modality: PSMA PET/CT | tracer: [18F]PSMA-1007 | view: axial | PET matrix: 200×200
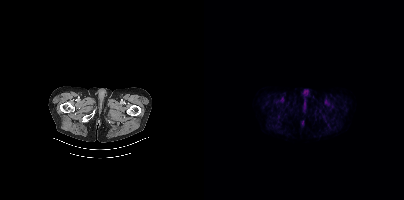
Negative for PSMA-avid disease on this slice.